- Paired axial CT (left) and PSMA PET (right), 18F tracer
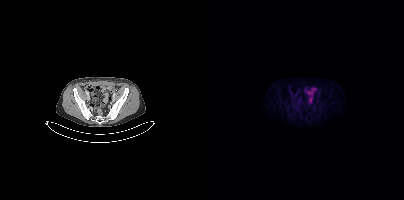
Findings: No PSMA-avid tumor lesions on this slice.